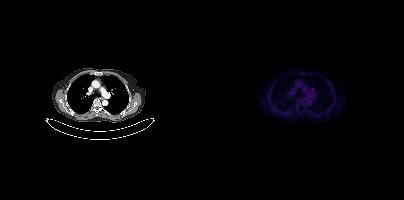
- Two-panel axial: CT | PSMA PET, 18F-PSMA tracer
- acquired on Siemens Biograph mCT Flow 20
Findings: Coordinates are pixels of the whole 404×200 image, on the PET (right) panel. Small PSMA-avid focus (2 to 4 PET voxels across) near (center x, center y): (312, 89).